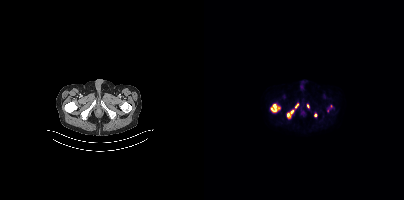
Left: CT. Right: PSMA PET, same axial level, 18F tracer.
Coordinates are pixels of the whole 404×200 image, on the PET (right) panel. PSMA-avid tumor lesion bounding boxes (partial; 1 more focus not listed):
| # | x0 | y0 | x1 | y1 |
|---|---|---|---|---|
| 1 | 271 | 104 | 279 | 112 |
| 2 | 287 | 110 | 293 | 118 |
| 3 | 295 | 103 | 298 | 108 |
Small PSMA-avid foci (2 to 4 PET voxels across) near (center x, center y): (315, 114); (308, 105); (331, 106).